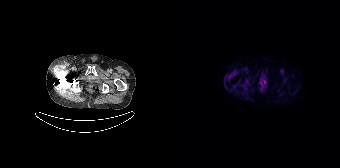
{"image_size":[340,168],"boxes_on":"pet_panel","coord_format":"x0,y0,x1,y1","lesion_bboxes":[],"small_foci_centers":[[264,82]],"modality":"PSMA PET/CT","view":"axial","tracer":"18F"}